- Two-panel axial: CT | PSMA PET, [18F]PSMA-1007 tracer
- slice position z = -1361 mm
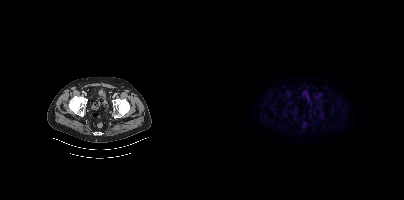
Findings: Coordinates are pixels of the whole 404×200 image, on the PET (right) panel. PSMA-avid tumor lesion bounding box (x0, y0)-(x1, y1): (317, 103)-(321, 106).